Technique: Two-panel axial: CT | PSMA PET, 68Ga tracer. slice 75 of 195. PET matrix 168×168, 4.1 mm in-plane voxel size.
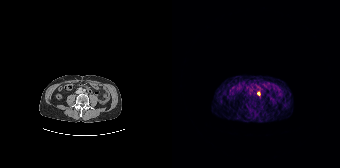
Findings: Coordinates are pixels of the whole 340×168 image, on the PET (right) panel. Small PSMA-avid focus (2 to 4 PET voxels across) near (center x, center y): (258, 93).